Paired axial CT (left) and PSMA PET (right), 18F-PSMA tracer. Slice position z = -212 mm.
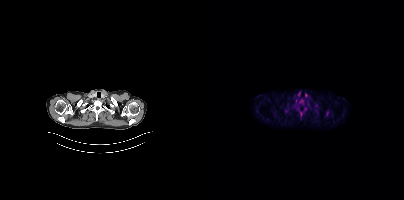
Coordinates are pixels of the whole 404×200 image, on the PET (right) panel. PSMA-avid tumor lesion bounding box (x0, y0)-(x1, y1): (326, 111)-(328, 115). Small PSMA-avid focus (2 to 4 PET voxels across) near (center x, center y): (317, 111).